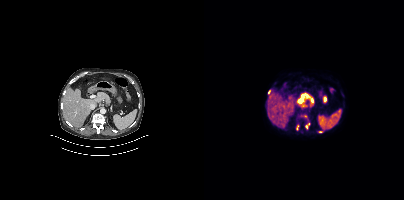
modality: PSMA PET/CT | tracer: 18F-PSMA | view: axial
Coordinates are pixels of the whole 404×200 image, on the PET (right) panel. (showing 1 of 4 foci) Small PSMA-avid focus (2 to 4 PET voxels across) near (center x, center y): (306, 127).